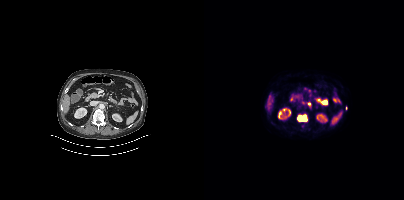
Coordinates are pixels of the whole 404×200 image, on the PET (right) panel. PSMA-avid tumor lesion bounding box (x0, y0)-(x1, y1): (297, 114)-(307, 121). Small PSMA-avid focus (2 to 4 PET voxels across) near (center x, center y): (309, 103).